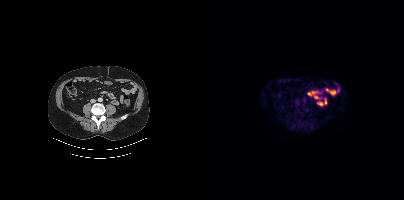
Paired axial CT (left) and PSMA PET (right), [18F]PSMA-1007 tracer. Acquired on Siemens Biograph mCT Flow 20. PET matrix 200×200, 4.1 mm in-plane voxel size.
Coordinates are pixels of the whole 404×200 image, on the PET (right) panel. PSMA-avid tumor lesion bounding boxes (partial; 1 more focus not listed):
| # | x0 | y0 | x1 | y1 |
|---|---|---|---|---|
| 1 | 303 | 108 | 308 | 111 |
| 2 | 321 | 118 | 325 | 121 |
Small PSMA-avid focus (2 to 4 PET voxels across) near (center x, center y): (300, 125).